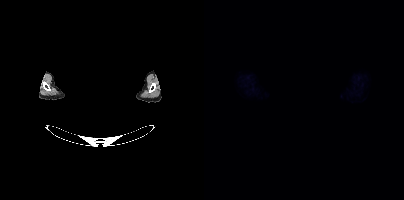
Technique: Two-panel axial: CT | PSMA PET, 18F-PSMA tracer. acquired on Siemens Biograph mCT Flow 20.
Note: The face region was removed for patient privacy by blanking a rectangle over the head.
Findings: This slice has no annotated PSMA-avid lesion.